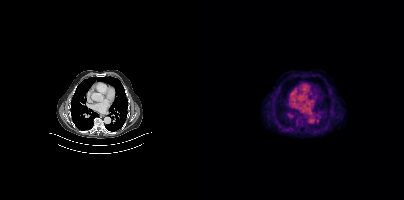
Left: CT. Right: PSMA PET, same axial level, 18F tracer. No tumor lesions annotated on this slice.